Two-panel axial: CT | PSMA PET, 18F tracer. Slice position z = -1318 mm. PET matrix 200×200, 4.1 mm in-plane voxel size.
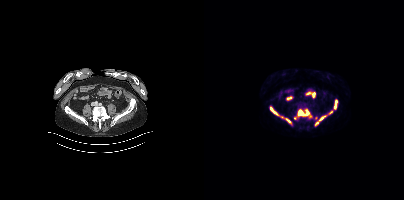
Coordinates are pixels of the whole 404×200 image, on the PET (right) panel. (showing 5 of 7 foci) PSMA-avid tumor lesion bounding boxes (x0, y0)-(x1, y1): (294, 109)-(311, 119) / (315, 111)-(332, 125) / (270, 107)-(278, 115) / (334, 99)-(337, 108) / (286, 118)-(291, 123).